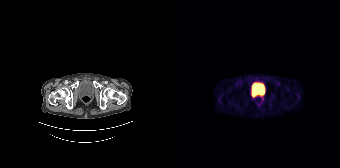
- Two-panel axial: CT | PSMA PET, 68Ga tracer
- PET matrix 168×168, 4.1 mm in-plane voxel size
Findings: No tumor lesions annotated on this slice.